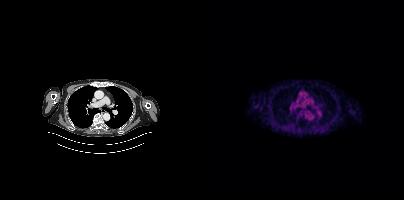
{"modality":"PSMA PET/CT","view":"axial","tracer":"[18F]PSMA-1007","image_size":[404,200],"boxes_on":"pet_panel","coord_format":"x0,y0,x1,y1","psma_avid_lesions":false}